modality: PSMA PET/CT | tracer: 68Ga | view: axial | PET matrix: 168×168
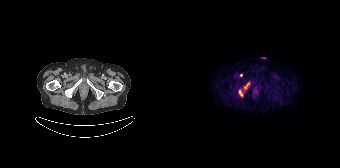
Coordinates are pixels of the whole 340×168 image, on the PET (right) panel. PSMA-avid tumor lesion bounding boxes (x0, y0)-(x1, y1): (239, 90)-(242, 96) / (244, 82)-(249, 88). Small PSMA-avid focus (2 to 4 PET voxels across) near (center x, center y): (241, 75).